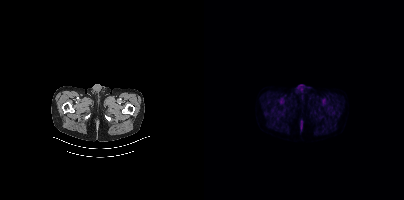
modality: PSMA PET/CT | tracer: [18F]PSMA-1007 | view: axial | PET matrix: 200×200
No tumor lesions annotated on this slice.